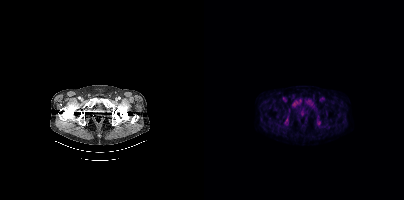
Findings: No PSMA-avid tumor lesions on this slice.
Technique: Paired axial CT (left) and PSMA PET (right), 18F-PSMA tracer. slice 60 of 438.